- Two-panel axial: CT | PSMA PET, 18F tracer
- acquired on Siemens Biograph mCT Flow 20
- slice 262 of 419
- PET matrix 200×200, 4.1 mm in-plane voxel size
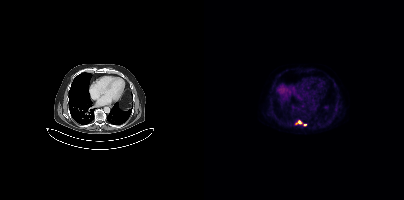
Findings: Coordinates are pixels of the whole 404×200 image, on the PET (right) panel. Small PSMA-avid foci (2 to 4 PET voxels across) near (center x, center y): (299, 122) / (304, 124).